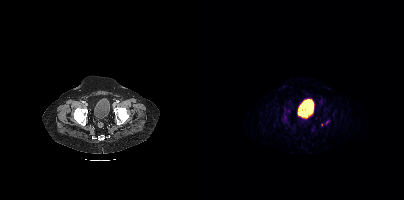
Findings: Coordinates are pixels of the whole 404×200 image, on the PET (right) panel. PSMA-avid tumor lesion bounding box (x1, y1, x2, y2): x1=325 y1=120 x2=329 y2=124. Small PSMA-avid focus (2 to 4 PET voxels across) near (center x, center y): (322, 123).
Technique: Left: CT. Right: PSMA PET, same axial level, 68Ga tracer. PET matrix 200×200, 4.1 mm in-plane voxel size.